modality: PSMA PET/CT | tracer: [18F]PSMA-1007 | view: axial
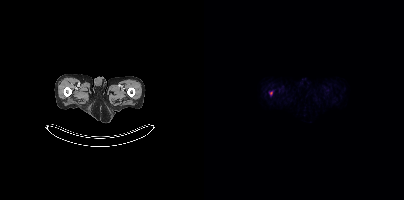
Coordinates are pixels of the whole 404×200 image, on the PET (right) panel. Small PSMA-avid focus (2 to 4 PET voxels across) near (center x, center y): (270, 92).